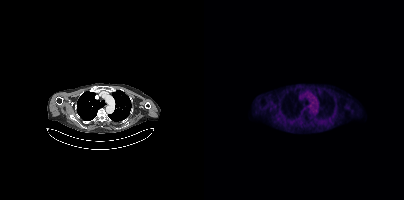
Findings: Negative for PSMA-avid disease on this slice.
Technique: Two-panel axial: CT | PSMA PET, 18F tracer. acquired on Siemens Biograph mCT Flow 20. PET matrix 200×200, 4.1 mm in-plane voxel size.